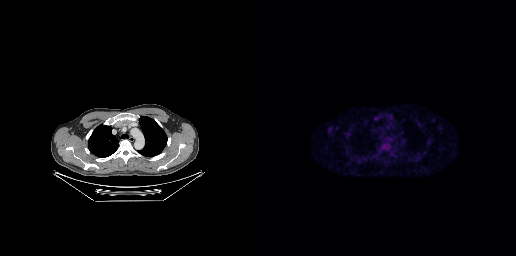
Paired axial CT (left) and PSMA PET (right), 18F-PSMA tracer. Slice 208 of 263. Only PSMA-avid lesion pieces thinner than 2 PET voxels on this slice (not listed).